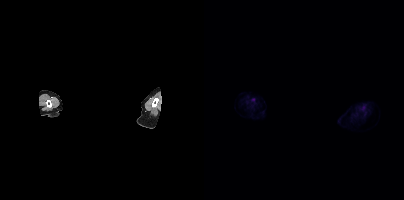
{"modality":"PSMA PET/CT","view":"axial","tracer":"18F-PSMA","image_size":[404,200],"boxes_on":"pet_panel","coord_format":"x0,y0,x1,y1","deidentification":"face masked with black rectangle","psma_avid_lesions":false}